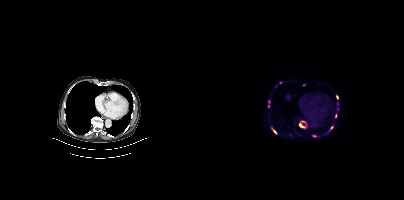
Coordinates are pixels of the whole 404×200 image, on the PET (right) panel. (showing 6 of 10 foci) PSMA-avid tumor lesion bounding boxes (x0, y0)-(x1, y1): (299, 124)-(305, 128); (271, 127)-(276, 133). Small PSMA-avid foci (2 to 4 PET voxels across) near (center x, center y): (335, 115); (331, 127); (314, 135); (280, 82).